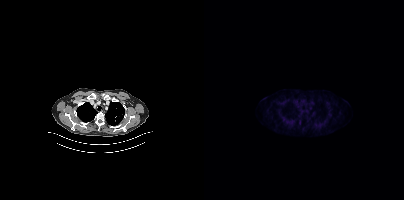
Paired axial CT (left) and PSMA PET (right), 18F-PSMA tracer. No PSMA-avid tumor lesions on this slice.